Technique: Two-panel axial: CT | PSMA PET, [18F]PSMA-1007 tracer. acquired on Siemens Biograph mCT Flow 20. slice 68 of 423. PET matrix 200×200, 4.1 mm in-plane voxel size.
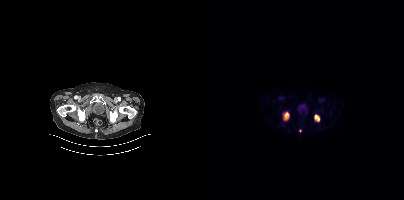
Findings: Coordinates are pixels of the whole 404×200 image, on the PET (right) panel. PSMA-avid tumor lesion bounding boxes (x0,y0,x1,y1): [284,112,288,119], [315,115,319,121]. Small PSMA-avid focus (2 to 4 PET voxels across) near (center x, center y): (300, 130).